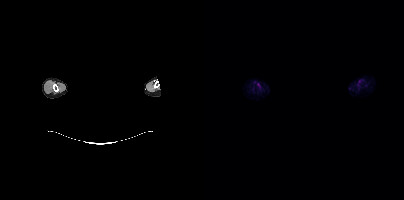
modality: PSMA PET/CT | tracer: [18F]PSMA-1007 | view: axial | PET matrix: 200×200 | deidentification: facial region redacted
No tumor lesions annotated on this slice.